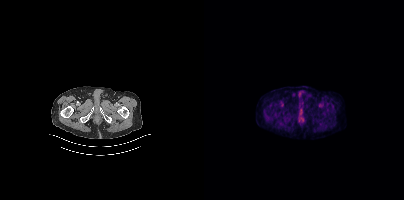
modality: PSMA PET/CT | tracer: 18F-PSMA | view: axial | PET matrix: 200×200
No PSMA-avid tumor lesions on this slice.